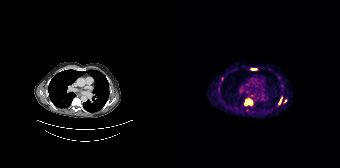
Technique: Two-panel axial: CT | PSMA PET, [68Ga]Ga-PSMA-11 tracer. acquired on Siemens Biograph 64-4R TruePoint.
Findings: Coordinates are pixels of the whole 340×168 image, on the PET (right) panel. PSMA-avid tumor lesion bounding boxes (x0,y0,x1,y1): [245,100,252,104] [279,97,282,104] [251,68,256,70]. Small PSMA-avid foci (2 to 4 PET voxels across) near (center x, center y): (285, 100) (222, 77).